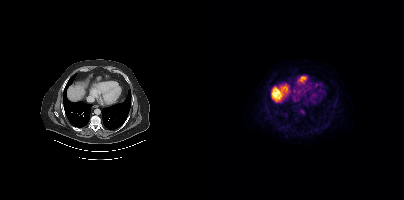
- Left: CT. Right: PSMA PET, same axial level, 18F tracer
- acquired on Siemens Biograph mCT Flow 20
- slice position z = -1085 mm
Findings: This slice has no annotated PSMA-avid lesion.